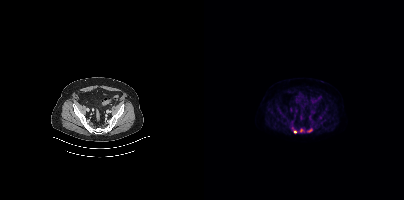
Coordinates are pixels of the whole 404×200 image, on the PET (right) panel. PSMA-avid tumor lesion bounding box (x0,y0,x1,y1): [307,128,312,132]. Small PSMA-avid foci (2 to 4 PET voxels across) near (center x, center y): (295, 131); (301, 130).